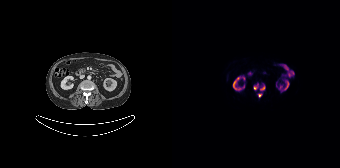
Coordinates are pixels of the whole 340×168 image, on the PET (right) panel. PSMA-avid tumor lesion bounding boxes (x1, y1, x2, y2): x1=253 y1=83 x2=258 y2=90; x1=260 y1=84 x2=265 y2=90; x1=257 y1=93 x2=262 y2=97.